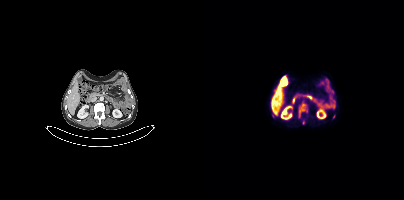
{"modality":"PSMA PET/CT","view":"axial","tracer":"[18F]PSMA-1007","image_size":[404,200],"boxes_on":"pet_panel","coord_format":"x0,y0,x1,y1","lesion_bboxes":[[298,101,307,117]]}